Two-panel axial: CT | PSMA PET, 18F-PSMA tracer. PET matrix 200×200, 4.1 mm in-plane voxel size.
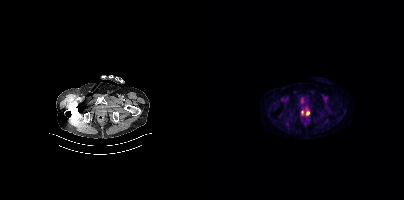
Coordinates are pixels of the whole 404×200 image, on the PET (right) panel. (showing 1 of 2 foci) Small PSMA-avid focus (2 to 4 PET voxels across) near (center x, center y): (307, 113).